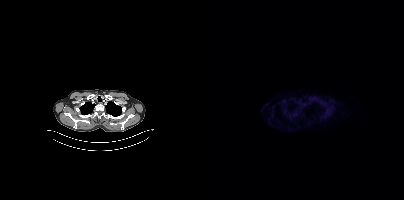
No PSMA-avid tumor lesions on this slice. Two-panel axial: CT | PSMA PET, 18F tracer.